modality: PSMA PET/CT | tracer: 18F | view: axial
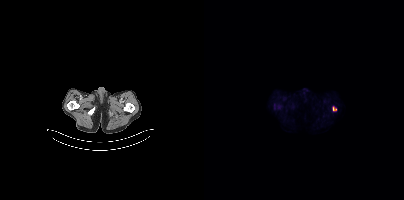
Coordinates are pixels of the whole 404×200 image, on the PET (right) panel. Small PSMA-avid focus (2 to 4 PET voxels across) near (center x, center y): (334, 108).